- Paired axial CT (left) and PSMA PET (right), 18F-PSMA tracer
- slice position z = -618 mm
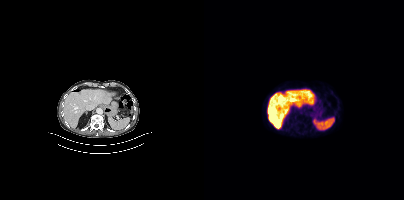
Findings: This slice has no annotated PSMA-avid lesion.